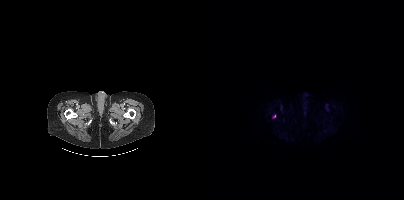
{"image_size":[404,200],"boxes_on":"pet_panel","coord_format":"x0,y0,x1,y1","partial":true,"lesion_bboxes":[],"modality":"PSMA PET/CT","view":"axial","tracer":"[18F]PSMA-1007"}